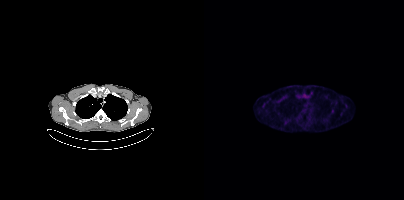
Technique: Two-panel axial: CT | PSMA PET, 18F tracer. acquired on Siemens Biograph mCT Flow 20. slice 316 of 417.
Findings: Coordinates are pixels of the whole 404×200 image, on the PET (right) panel. Small PSMA-avid focus (2 to 4 PET voxels across) near (center x, center y): (333, 110).